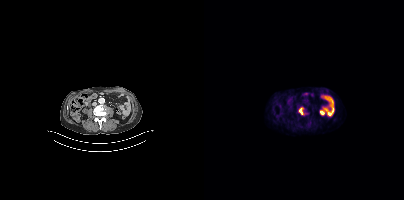
Coordinates are pixels of the whole 404×200 image, on the PET (right) panel. PSMA-avid tumor lesion bounding box (x0, y0)-(x1, y1): (298, 107)-(304, 114).